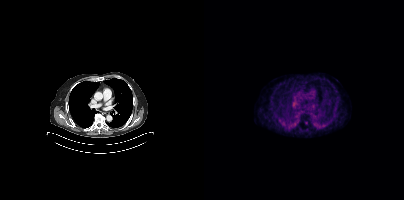
Two-panel axial: CT | PSMA PET, 68Ga tracer. PET matrix 200×200, 4.1 mm in-plane voxel size. Coordinates are pixels of the whole 404×200 image, on the PET (right) panel. Small PSMA-avid focus (2 to 4 PET voxels across) near (center x, center y): (306, 122).